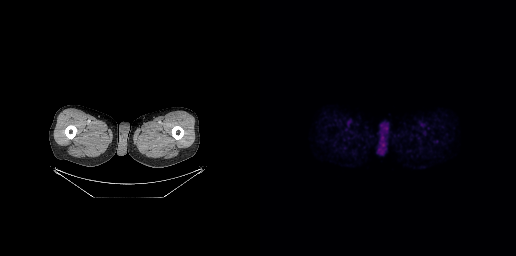
Paired axial CT (left) and PSMA PET (right), 18F tracer. Acquired on GE Discovery 690. Slice 37 of 299. This slice has no annotated PSMA-avid lesion.